modality: PSMA PET/CT | tracer: 18F | view: axial | PET matrix: 256×256
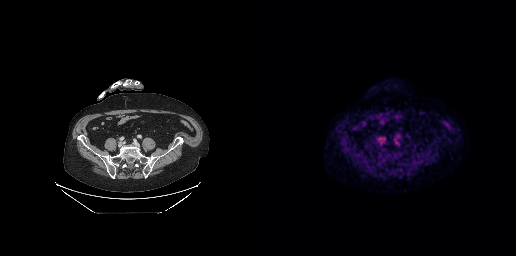
Only PSMA-avid lesion pieces thinner than 2 PET voxels on this slice (not listed).